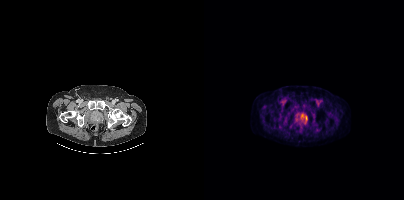
{"image_size":[404,200],"boxes_on":"pet_panel","coord_format":"x0,y0,x1,y1","lesion_bboxes":[[301,113,307,121]],"modality":"PSMA PET/CT","view":"axial","tracer":"[18F]PSMA-1007"}